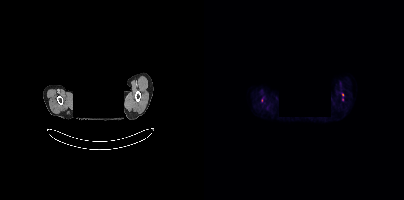
{"modality":"PSMA PET/CT","view":"axial","tracer":"18F-PSMA","image_size":[404,200],"boxes_on":"pet_panel","coord_format":"x0,y0,x1,y1","de-identification":"facial region redacted","partial":true,"lesion_bboxes":[],"small_foci_centers":[[342,94],[342,99]]}